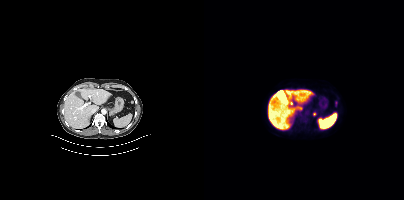
{"modality":"PSMA PET/CT","view":"axial","tracer":"18F-PSMA","image_size":[404,200],"boxes_on":"pet_panel","coord_format":"x0,y0,x1,y1","lesion_bboxes":[],"small_foci_centers":[[314,113]]}